Technique: Two-panel axial: CT | PSMA PET, [18F]PSMA-1007 tracer. slice position z = -743 mm. PET matrix 200×200, 4.1 mm in-plane voxel size.
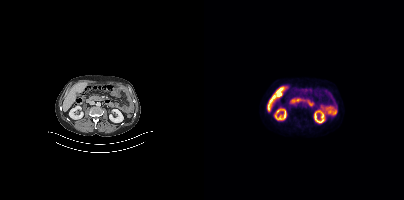
Findings: No PSMA-avid tumor lesions on this slice.